- Paired axial CT (left) and PSMA PET (right), [18F]PSMA-1007 tracer
- acquired on Siemens Biograph mCT Flow 20
- slice 243 of 409
- PET matrix 200×200, 4.1 mm in-plane voxel size
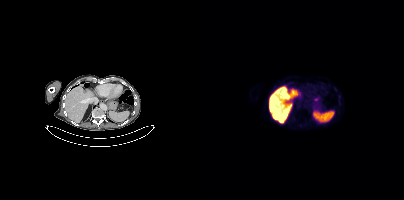
Findings: This slice has no annotated PSMA-avid lesion.